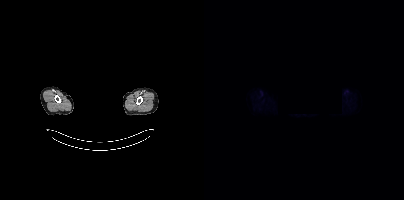
Technique: Paired axial CT (left) and PSMA PET (right), [18F]PSMA-1007 tracer. acquired on Siemens Biograph mCT Flow 20. slice position z = -861 mm. PET matrix 200×200, 4.1 mm in-plane voxel size.
Note: The head region is masked for de-identification.
Findings: This slice has no annotated PSMA-avid lesion.